Left: CT. Right: PSMA PET, same axial level, 18F-PSMA tracer. Acquired on Siemens Biograph 64-4R TruePoint. Any black rectangle over the head is a privacy mask, not anatomy.
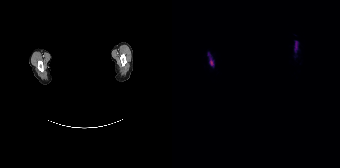
Coordinates are pixels of the whole 340×168 image, on the PET (right) panel. PSMA-avid tumor lesion bounding boxes:
| # | x0 | y0 | x1 | y1 |
|---|---|---|---|---|
| 1 | 294 | 41 | 297 | 51 |
| 2 | 210 | 60 | 213 | 65 |